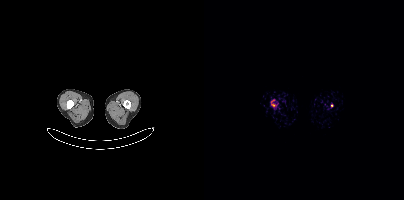
{"image_size":[404,200],"boxes_on":"pet_panel","coord_format":"x0,y0,x1,y1","partial":true,"lesion_bboxes":[],"small_foci_centers":[[331,105]],"modality":"PSMA PET/CT","view":"axial","tracer":"68Ga"}